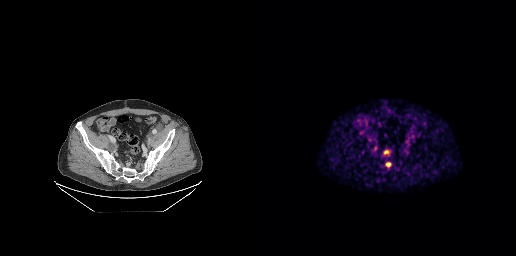
Coordinates are pixels of the whole 516×256 image, on the PET (right) panel. PSMA-avid tumor lesion bounding boxes:
| # | x0 | y0 | x1 | y1 |
|---|---|---|---|---|
| 1 | 386 | 162 | 391 | 166 |
Left: CT. Right: PSMA PET, same axial level, 68Ga tracer. Slice 69 of 263.